Paired axial CT (left) and PSMA PET (right), [18F]PSMA-1007 tracer. Slice position z = -1104 mm. PET matrix 200×200, 4.1 mm in-plane voxel size.
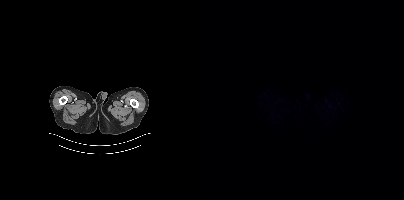
Negative for PSMA-avid disease on this slice.